Paired axial CT (left) and PSMA PET (right), [68Ga]Ga-PSMA-11 tracer. Acquired on Siemens Biograph 64-4R TruePoint. Slice position z = -888 mm.
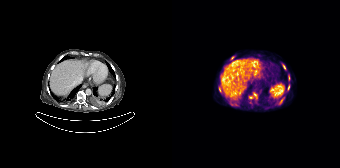
Coordinates are pixels of the whole 340×168 image, on the PET (right) panel. (showing 6 of 8 foci) PSMA-avid tumor lesion bounding boxes (x1, y1, x2, y2): x1=249 y1=92 x2=257 y2=99 / x1=219 y1=88 x2=221 y2=92 / x1=283 y1=65 x2=285 y2=69 / x1=288 y1=85 x2=289 y2=89. Small PSMA-avid foci (2 to 4 PET voxels across) near (center x, center y): (280, 102) / (232, 57).